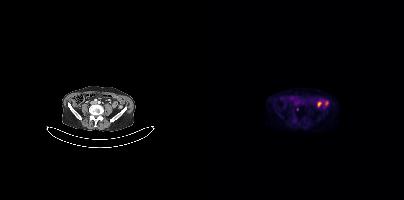
Technique: Two-panel axial: CT | PSMA PET, [18F]PSMA-1007 tracer. acquired on Siemens Biograph mCT Flow 20. slice position z = -810 mm.
Findings: Only PSMA-avid lesion pieces thinner than 2 PET voxels on this slice (not listed).